Two-panel axial: CT | PSMA PET, 68Ga tracer. Slice position z = -1514 mm.
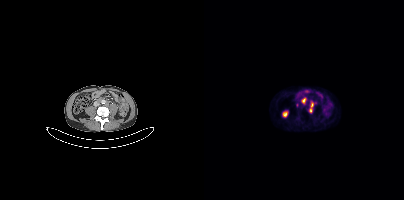
Coordinates are pixels of the whole 404×200 image, on the PET (right) panel. PSMA-avid tumor lesion bounding boxes (x1, y1, x2, y2): x1=309 y1=102 x2=313 y2=112 / x1=302 y1=98 x2=305 y2=103. Small PSMA-avid focus (2 to 4 PET voxels across) near (center x, center y): (297, 105).